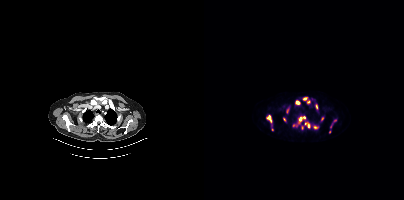
Coordinates are pixels of the whole 404×200 image, on the PET (right) panel. (showing 13 of 16 foci) PSMA-avid tumor lesion bounding boxes (x1, y1, x2, y2): x1=299 y1=116 x2=305 y2=123 / x1=305 y1=122 x2=310 y2=128 / x1=267 y1=115 x2=271 y2=122 / x1=315 y1=104 x2=317 y2=109. Small PSMA-avid foci (2 to 4 PET voxels across) near (center x, center y): (297, 102) / (315, 127) / (284, 119) / (287, 110) / (305, 98) / (308, 101) / (322, 118) / (293, 125) / (329, 131).